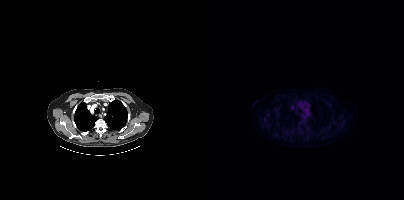
modality: PSMA PET/CT | tracer: 18F | view: axial
This slice has no annotated PSMA-avid lesion.